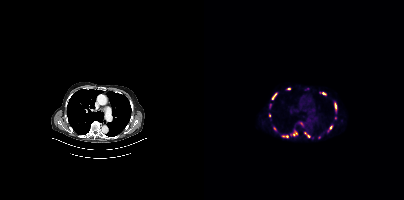
Coordinates are pixels of the whole 404×200 image, on the PET (right) panel. (showing 11 of 14 foci) PSMA-avid tumor lesion bounding boxes (x0, y0)-(x1, y1): (290, 130)-(297, 136) / (305, 132)-(309, 137) / (272, 93)-(276, 99) / (335, 103)-(336, 108). Small PSMA-avid foci (2 to 4 PET voxels across) near (center x, center y): (331, 126) / (323, 93) / (300, 123) / (289, 88) / (287, 136) / (269, 115) / (274, 128).
modality: PSMA PET/CT | tracer: 68Ga-PSMA | view: axial